Paired axial CT (left) and PSMA PET (right), 18F-PSMA tracer. Acquired on Siemens Biograph mCT Flow 20. Slice position z = -1607 mm.
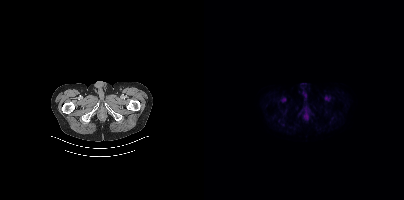
No tumor lesions annotated on this slice.